Left: CT. Right: PSMA PET, same axial level, 68Ga tracer. Acquired on Siemens Biograph 64-4R TruePoint. Slice position z = -1284 mm. PET matrix 168×168, 4.1 mm in-plane voxel size.
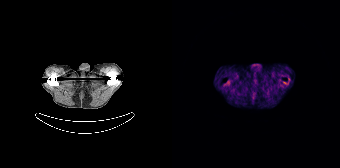
Negative for PSMA-avid disease on this slice.